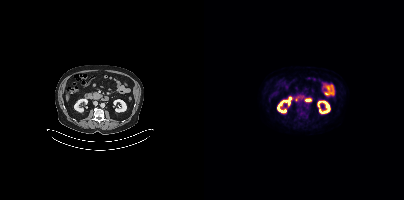
{"modality":"PSMA PET/CT","view":"axial","tracer":"18F-PSMA","image_size":[404,200],"boxes_on":"pet_panel","coord_format":"x0,y0,x1,y1","psma_avid_lesions":false}